Two-panel axial: CT | PSMA PET, 18F tracer. Acquired on Siemens Biograph mCT Flow 20. PET matrix 200×200, 4.1 mm in-plane voxel size.
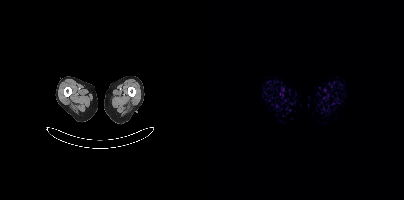
No PSMA-avid tumor lesions on this slice.